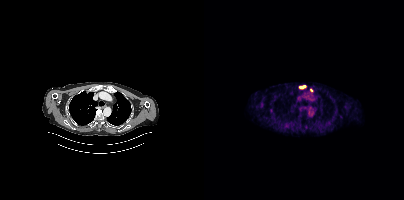
Findings: Coordinates are pixels of the whole 404×200 image, on the PET (right) panel. (showing 2 of 3 foci) PSMA-avid tumor lesion bounding box (x0,y0,x1,y1): [299,85,306,88]. Small PSMA-avid focus (2 to 4 PET voxels across) near (center x, center y): (311, 90).
- Two-panel axial: CT | PSMA PET, 18F tracer
- slice position z = -488 mm